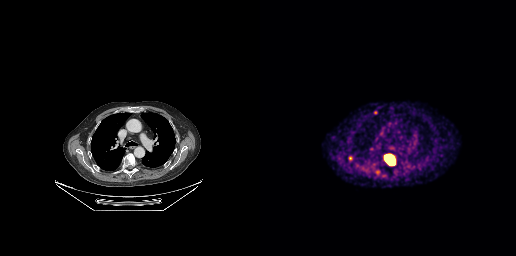
Paired axial CT (left) and PSMA PET (right), 68Ga-PSMA tracer. Slice 199 of 263. Coordinates are pixels of the whole 516×256 image, on the PET (right) panel. PSMA-avid tumor lesion bounding boxes (x1, y1, x2, y2): x1=384 y1=154 x2=395 y2=165 / x1=349 y1=156 x2=352 y2=160. Small PSMA-avid foci (2 to 4 PET voxels across) near (center x, center y): (375, 112) / (395, 173) / (377, 172).